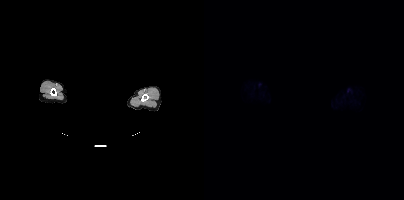
Privacy masking over the head, with the pixels inside a rectangle set to black.
No tumor lesions annotated on this slice.